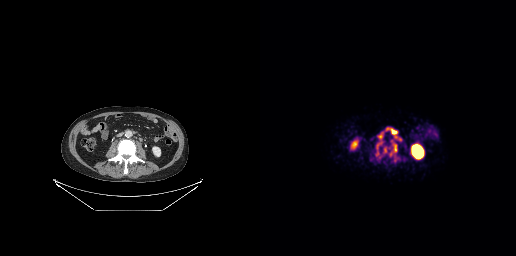
Coordinates are pixels of the whole 516×256 image, on the PET (right) panel. PSMA-avid tumor lesion bounding boxes (x0,y0,x1,y1): [391,141,397,153] [390,128,397,134] [379,135,382,139]. Small PSMA-avid foci (2 to 4 PET voxels across) near (center x, center y): (387, 128) (395, 136) (399, 139). Paired axial CT (left) and PSMA PET (right), 68Ga tracer. Acquired on GE Discovery 690. Slice 117 of 263.